- Two-panel axial: CT | PSMA PET, 18F-PSMA tracer
- slice position z = -351 mm
- PET matrix 200×200, 4.1 mm in-plane voxel size
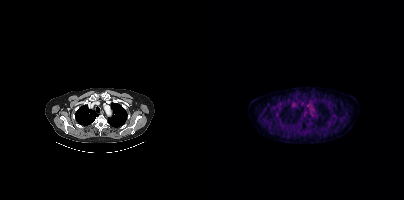
Findings: Negative for PSMA-avid disease on this slice.